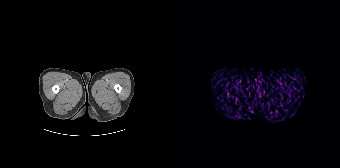
- Paired axial CT (left) and PSMA PET (right), 68Ga tracer
- acquired on Siemens Biograph 64-4R TruePoint
- PET matrix 168×168, 4.1 mm in-plane voxel size
Findings: Negative for PSMA-avid disease on this slice.